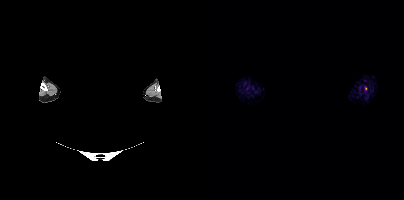
{"modality":"PSMA PET/CT","view":"axial","tracer":"18F","image_size":[404,200],"boxes_on":"pet_panel","coord_format":"x0,y0,x1,y1","psma_avid_lesions":false,"redaction":"facial region redacted"}